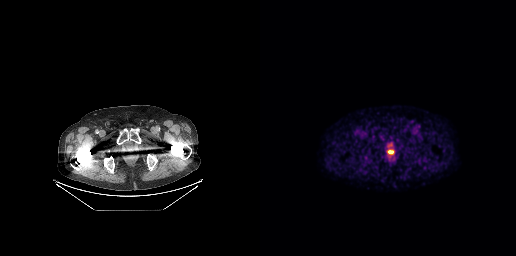
Two-panel axial: CT | PSMA PET, 18F-PSMA tracer.
Coordinates are pixels of the whole 516×256 image, on the PET (right) panel. PSMA-avid tumor lesion bounding boxes:
| # | x0 | y0 | x1 | y1 |
|---|---|---|---|---|
| 1 | 387 | 149 | 393 | 154 |